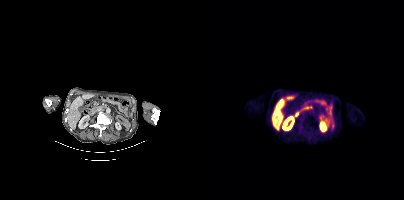
Negative for PSMA-avid disease on this slice. Paired axial CT (left) and PSMA PET (right), 18F tracer.